- Two-panel axial: CT | PSMA PET, 68Ga tracer
- PET matrix 256×256, 2.7 mm in-plane voxel size
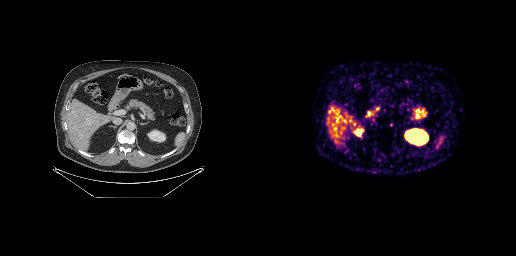
Findings: Coordinates are pixels of the whole 516×256 image, on the PET (right) panel. PSMA-avid tumor lesion bounding box (x0,y0,x1,y1): [366,111,373,116].